modality: PSMA PET/CT | tracer: 18F | view: axial
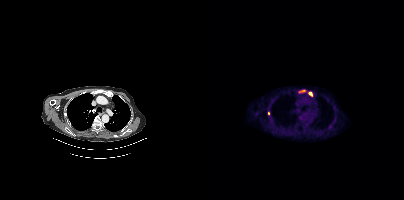
Coordinates are pixels of the whole 404×200 image, on the PET (right) panel. PSMA-avid tumor lesion bounding boxes (x0,y0,x1,y1): [308,91,312,96]; [299,90,305,92]; [268,111,269,115].